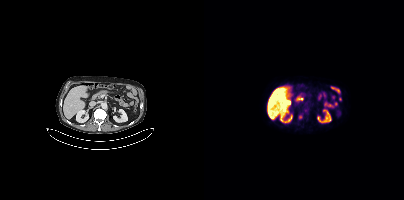
Coordinates are pixels of the whole 404×200 image, on the PET (right) panel. Small PSMA-avid focus (2 to 4 PET voxels across) near (center x, center y): (300, 116).